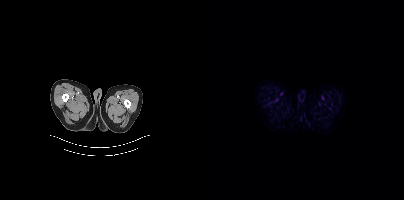
{"image_size":[404,200],"boxes_on":"pet_panel","coord_format":"x0,y0,x1,y1","psma_avid_lesions":false,"modality":"PSMA PET/CT","view":"axial","tracer":"[18F]PSMA-1007"}